Paired axial CT (left) and PSMA PET (right), 18F-PSMA tracer. Acquired on Siemens Biograph 64-4R TruePoint.
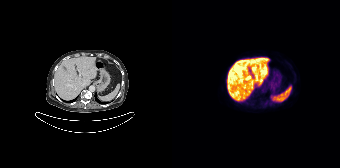
No PSMA-avid tumor lesions on this slice.